Paired axial CT (left) and PSMA PET (right), 18F-PSMA tracer. Slice position z = -892 mm.
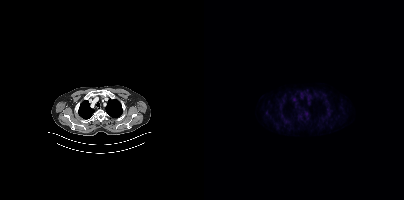
No tumor lesions annotated on this slice.